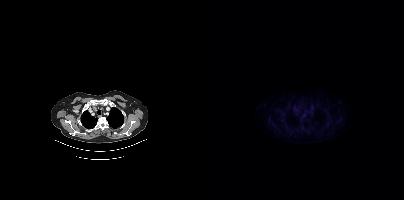
modality: PSMA PET/CT | tracer: [18F]PSMA-1007 | view: axial | PET matrix: 200×200
Negative for PSMA-avid disease on this slice.